modality: PSMA PET/CT | tracer: [18F]PSMA-1007 | view: axial | PET matrix: 200×200
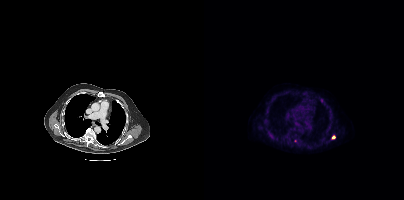
Coordinates are pixels of the whole 404×200 image, on the PET (right) panel. Small PSMA-avid foci (2 to 4 PET voxels across) near (center x, center y): (333, 137) | (295, 140).